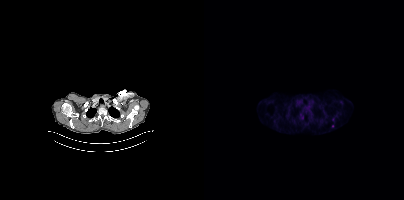
Coordinates are pixels of the whole 404×200 image, on the PET (right) panel. Small PSMA-avid foci (2 to 4 PET voxels across) near (center x, center y): (301, 115) / (332, 126). Two-panel axial: CT | PSMA PET, [18F]PSMA-1007 tracer. Acquired on Siemens Biograph mCT Flow 20. PET matrix 200×200, 4.1 mm in-plane voxel size.